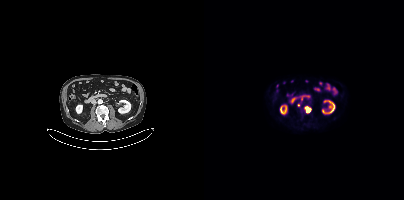
Coordinates are pixels of the whole 404×200 image, on the PET (right) panel. (showing 3 of 4 foci) PSMA-avid tumor lesion bounding box (x1, y1, x2, y2): x1=298 y1=102 x2=300 y2=106. Small PSMA-avid foci (2 to 4 PET voxels across) near (center x, center y): (307, 107) | (307, 111).